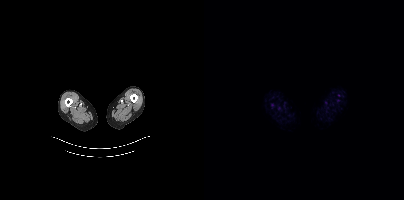
Paired axial CT (left) and PSMA PET (right), [18F]PSMA-1007 tracer. Slice position z = -1558 mm. PET matrix 200×200, 4.1 mm in-plane voxel size. No PSMA-avid tumor lesions on this slice.